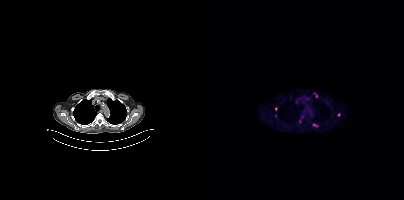
Coordinates are pixels of the whole 404×200 image, on the PET (right) panel. (showing 5 of 7 foci) PSMA-avid tumor lesion bounding boxes (x0,y0,x1,y1): [313,93,317,97], [313,124,317,126]. Small PSMA-avid foci (2 to 4 PET voxels across) near (center x, center y): (338, 114), (275, 108), (306, 98).